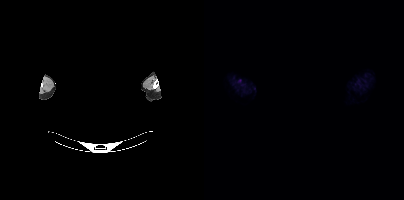
redaction: privacy mask over head | modality: PSMA PET/CT | tracer: 18F-PSMA | view: axial | PET matrix: 200×200
This slice has no annotated PSMA-avid lesion.